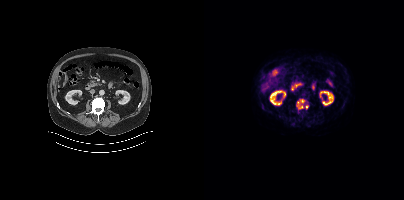
Coordinates are pixels of the whole 404×200 image, on the PET (right) panel. PSMA-avid tumor lesion bounding box (x0,y0,x1,y1): [296,99,304,109]. Small PSMA-avid focus (2 to 4 PET voxels across) near (center x, center y): (306, 106).